Two-panel axial: CT | PSMA PET, [18F]PSMA-1007 tracer.
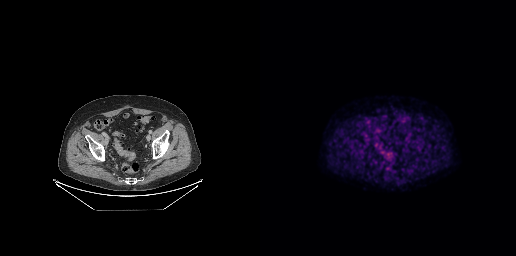
No tumor lesions annotated on this slice.